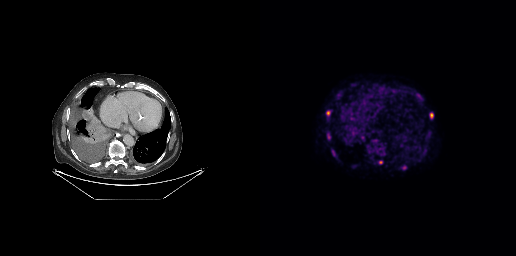
Left: CT. Right: PSMA PET, same axial level, 18F tracer. Acquired on GE Discovery 690. PET matrix 256×256, 2.7 mm in-plane voxel size. Coordinates are pixels of the whole 516×256 image, on the PET (right) panel. (showing 6 of 7 foci) PSMA-avid tumor lesion bounding boxes (x0,y0,x1,y1): [416,93,421,98]; [430,113,433,118]; [331,149,335,155]; [326,111,330,115]. Small PSMA-avid foci (2 to 4 PET voxels across) near (center x, center y): (404, 167); (380, 162).